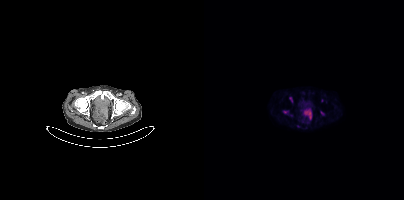
Only PSMA-avid lesion pieces thinner than 2 PET voxels on this slice (not listed).